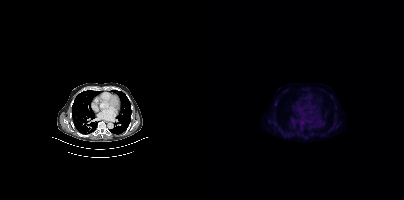
Coordinates are pixels of the whole 404×200 image, on the PET (right) panel. Small PSMA-avid focus (2 to 4 PET voxels across) near (center x, center y): (275, 103).